Two-panel axial: CT | PSMA PET, 18F-PSMA tracer. Acquired on Siemens Biograph mCT Flow 20. Slice 286 of 417. PET matrix 200×200, 4.1 mm in-plane voxel size.
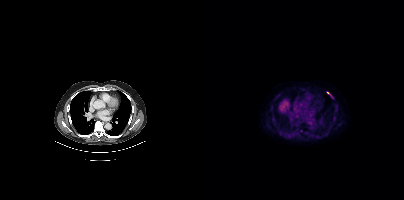
Coordinates are pixels of the whole 404×200 image, on the PET (right) panel. PSMA-avid tumor lesion bounding box (x0,y0,x1,y1): [327,92,332,97]. Small PSMA-avid focus (2 to 4 PET voxels across) near (center x, center y): (280, 132).